Technique: Two-panel axial: CT | PSMA PET, 18F-PSMA tracer. acquired on Siemens Biograph mCT Flow 20.
Note: An anonymization step blacked out a rectangle over the head in this scan.
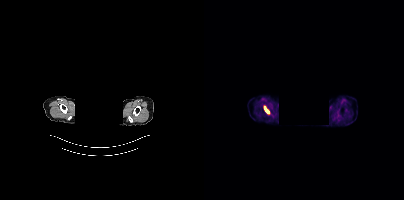
Findings: Coordinates are pixels of the whole 404×200 image, on the PET (right) panel. PSMA-avid tumor lesion bounding box (x0,y0,x1,y1): [264,107,268,112].